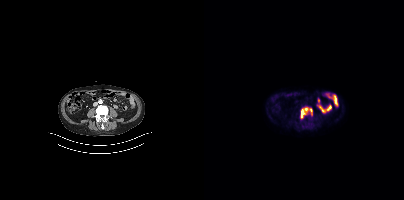
Coordinates are pixels of the whole 404×200 image, on the PET (right) panel. PSMA-avid tumor lesion bounding boxes:
| # | x0 | y0 | x1 | y1 |
|---|---|---|---|---|
| 1 | 300 | 107 | 312 | 118 |
Paired axial CT (left) and PSMA PET (right), 18F-PSMA tracer. Slice position z = -1379 mm. PET matrix 200×200, 4.1 mm in-plane voxel size.